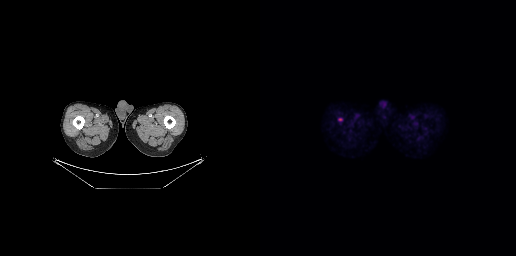
Coordinates are pixels of the whole 516×256 image, on the PET (right) panel. PSMA-avid tumor lesion bounding boxes:
| # | x0 | y0 | x1 | y1 |
|---|---|---|---|---|
| 1 | 338 | 118 | 342 | 120 |
Two-panel axial: CT | PSMA PET, 18F-PSMA tracer. Acquired on GE Discovery 690.